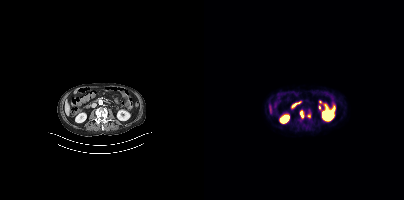
{"modality":"PSMA PET/CT","view":"axial","tracer":"18F","image_size":[404,200],"boxes_on":"pet_panel","coord_format":"x0,y0,x1,y1","lesion_bboxes":[[307,109,311,117],[300,111,303,117]],"small_foci_centers":[[301,120]]}